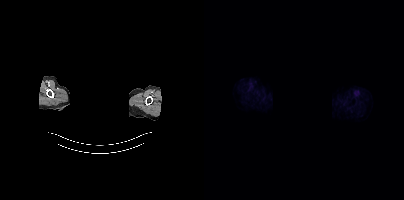
- Paired axial CT (left) and PSMA PET (right), 18F tracer
- slice 418 of 454
- PET matrix 200×200, 4.1 mm in-plane voxel size
- a rectangle over the head was blacked out to remove identifiable facial features
Findings: This slice has no annotated PSMA-avid lesion.